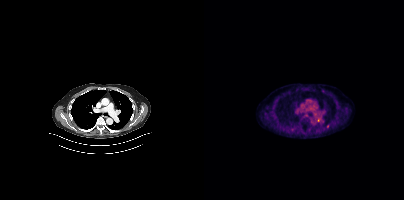
Two-panel axial: CT | PSMA PET, 18F tracer. Slice 289 of 409.
Coordinates are pixels of the whole 404×200 image, on the PET (right) panel. PSMA-avid tumor lesion bounding boxes:
| # | x0 | y0 | x1 | y1 |
|---|---|---|---|---|
| 1 | 326 | 124 | 329 | 128 |
Small PSMA-avid focus (2 to 4 PET voxels across) near (center x, center y): (318, 119).